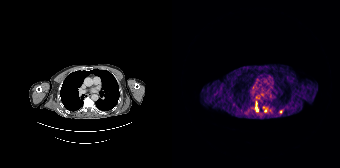
- Left: CT. Right: PSMA PET, same axial level, 68Ga-PSMA tracer
Findings: Coordinates are pixels of the whole 340×168 image, on the PET (right) panel. PSMA-avid tumor lesion bounding box (x1, y1, x2, y2): x1=256 y1=102 x2=258 y2=111. Small PSMA-avid foci (2 to 4 PET voxels across) near (center x, center y): (265, 110); (280, 111).